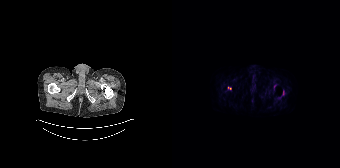
modality: PSMA PET/CT | tracer: [18F]PSMA-1007 | view: axial
Coordinates are pixels of the whole 340×168 image, on the PET (right) panel. (showing 1 of 3 foci) Small PSMA-avid focus (2 to 4 PET voxels across) near (center x, center y): (229, 88).